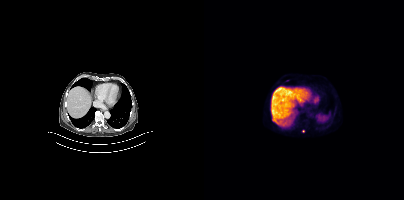
Two-panel axial: CT | PSMA PET, [18F]PSMA-1007 tracer. Slice 246 of 411. Coordinates are pixels of the whole 404×200 image, on the PET (right) panel. Small PSMA-avid focus (2 to 4 PET voxels across) near (center x, center y): (303, 131).